- Paired axial CT (left) and PSMA PET (right), 18F tracer
- acquired on Siemens Biograph mCT Flow 20
- slice 338 of 448
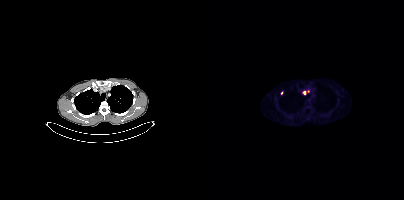
Findings: Coordinates are pixels of the whole 404×200 image, on the PET (right) panel. Small PSMA-avid foci (2 to 4 PET voxels across) near (center x, center y): (304, 92) | (281, 93) | (307, 90).